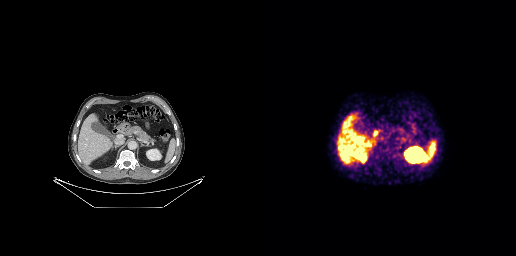
{"modality":"PSMA PET/CT","view":"axial","tracer":"68Ga","image_size":[516,256],"boxes_on":"pet_panel","coord_format":"x0,y0,x1,y1","psma_avid_lesions":false}